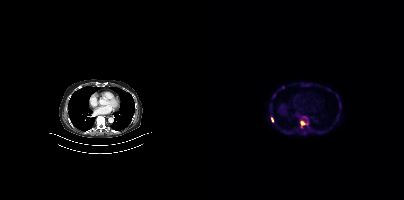
Coordinates are pixels of the whole 404×200 image, on the PET (right) panel. PSMA-avid tumor lesion bounding boxes (x0, y0)-(x1, y1): (300, 120)-(308, 125) / (303, 116)-(307, 118). Small PSMA-avid foci (2 to 4 PET voxels across) near (center x, center y): (272, 119) / (283, 87). Two-panel axial: CT | PSMA PET, 18F-PSMA tracer.